- Paired axial CT (left) and PSMA PET (right), [18F]PSMA-1007 tracer
- acquired on Siemens Biograph mCT Flow 20
- PET matrix 200×200, 4.1 mm in-plane voxel size
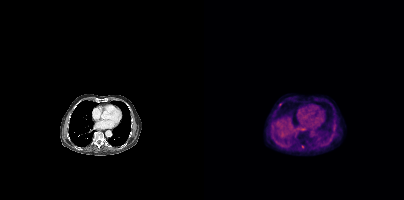
Findings: Coordinates are pixels of the whole 404×200 image, on the PET (right) panel. Small PSMA-avid foci (2 to 4 PET voxels across) near (center x, center y): (302, 146); (280, 104).